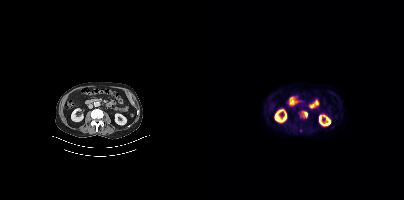
Left: CT. Right: PSMA PET, same axial level, 18F-PSMA tracer. Acquired on Siemens Biograph mCT Flow 20. Coordinates are pixels of the whole 404×200 image, on the PET (right) panel. Small PSMA-avid focus (2 to 4 PET voxels across) near (center x, center y): (306, 114).